Left: CT. Right: PSMA PET, same axial level, 18F tracer.
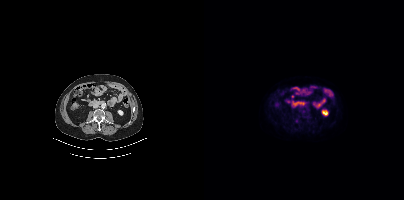
Negative for PSMA-avid disease on this slice.